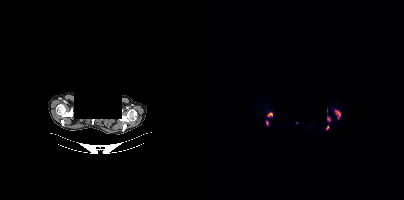
de-identification: face masked with black rectangle | modality: PSMA PET/CT | tracer: 18F | view: axial | PET matrix: 200×200
Coordinates are pixels of the whole 404×200 image, on the PET (right) panel. (showing 4 of 5 foci) PSMA-avid tumor lesion bounding boxes (x0, y0)-(x1, y1): (335, 109)-(340, 118) / (267, 112)-(272, 117) / (266, 120)-(268, 125) / (326, 125)-(328, 129).